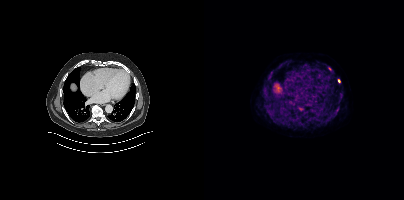
Coordinates are pixels of the whole 404×200 image, on the PET (right) panel. (showing 11 of 12 foci) PSMA-avid tumor lesion bounding boxes (x0,y0,x1,y1): [299,108,305,115], [268,72,272,78], [263,88,267,92], [268,113,273,118], [331,114,335,118], [327,66,331,71], [336,106,339,110], [265,81,269,84]. Small PSMA-avid foci (2 to 4 PET voxels across) near (center x, center y): (341, 94), (339, 81), (277, 122).